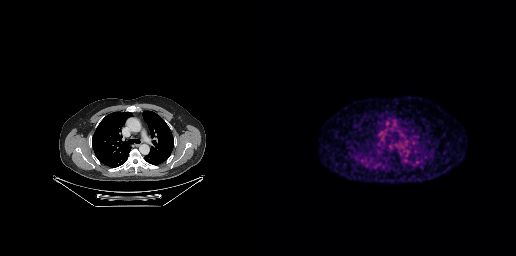
Technique: Two-panel axial: CT | PSMA PET, [68Ga]Ga-PSMA-11 tracer. acquired on GE Discovery 690. slice position z = -439 mm.
Findings: Negative for PSMA-avid disease on this slice.